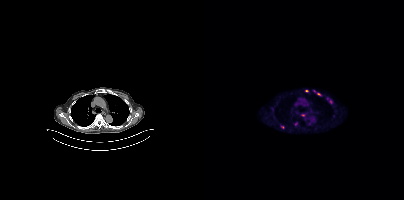
{"modality":"PSMA PET/CT","view":"axial","tracer":"[18F]PSMA-1007","image_size":[404,200],"boxes_on":"pet_panel","coord_format":"x0,y0,x1,y1","lesion_bboxes":[[317,92,321,95]],"small_foci_centers":[[306,91],[330,101],[282,127],[314,91],[303,115],[296,124],[291,93],[327,98]]}